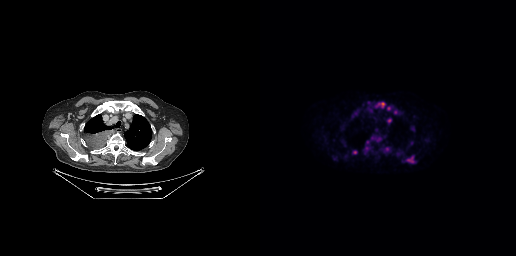
Coordinates are pixels of the whole 516×256 image, on the PET (right) panel. (showing 6 of 8 foci) PSMA-avid tumor lesion bounding boxes (x0, y0)-(x1, y1): (407, 156)-(414, 162) | (387, 106)-(391, 110) | (387, 118)-(391, 123) | (381, 102)-(384, 108) | (394, 110)-(397, 114). Small PSMA-avid focus (2 to 4 PET voxels across) near (center x, center y): (354, 152).
modality: PSMA PET/CT | tracer: [18F]PSMA-1007 | view: axial | PET matrix: 256×256